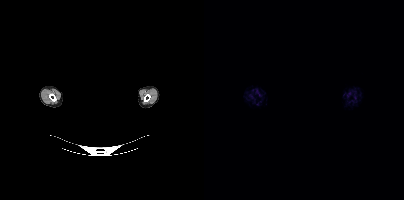
Negative for PSMA-avid disease on this slice. Two-panel axial: CT | PSMA PET, 18F tracer. Slice position z = -298 mm. Any black rectangle over the head is a privacy mask, not anatomy.